- Two-panel axial: CT | PSMA PET, [18F]PSMA-1007 tracer
- PET matrix 200×200, 4.1 mm in-plane voxel size
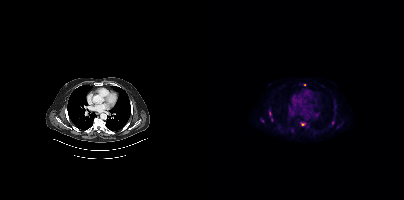
Findings: Coordinates are pixels of the whole 404×200 image, on the PET (right) panel. (showing 5 of 7 foci) PSMA-avid tumor lesion bounding boxes (x0, y0)-(x1, y1): (332, 120)-(334, 124) / (291, 128)-(293, 132). Small PSMA-avid foci (2 to 4 PET voxels across) near (center x, center y): (302, 124) / (269, 113) / (304, 84).